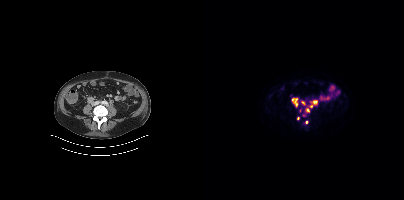
{"modality":"PSMA PET/CT","view":"axial","tracer":"18F","image_size":[404,200],"boxes_on":"pet_panel","coord_format":"x0,y0,x1,y1","lesion_bboxes":[[292,98,297,106],[313,100,316,104],[301,101,305,103]],"small_foci_centers":[[311,106],[306,122],[298,118],[307,110]]}